Technique: Paired axial CT (left) and PSMA PET (right), 68Ga tracer.
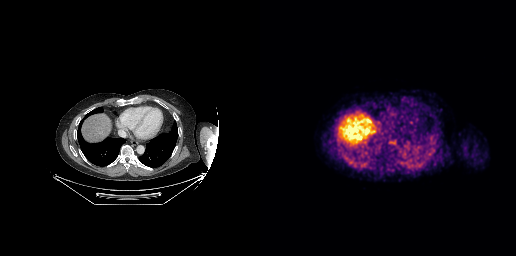
Findings: No PSMA-avid tumor lesions on this slice.